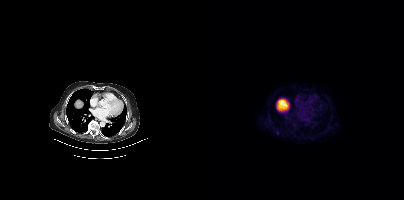
Technique: Paired axial CT (left) and PSMA PET (right), [18F]PSMA-1007 tracer.
Findings: Coordinates are pixels of the whole 404×200 image, on the PET (right) panel. Small PSMA-avid focus (2 to 4 PET voxels across) near (center x, center y): (277, 132).